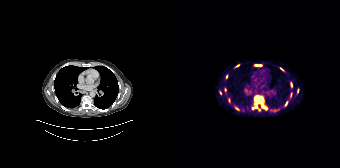
- Left: CT. Right: PSMA PET, same axial level, [68Ga]Ga-PSMA-11 tracer
- acquired on Siemens Biograph 64-4R TruePoint
- slice position z = -355 mm
- PET matrix 168×168, 4.1 mm in-plane voxel size
Findings: Coordinates are pixels of the whole 340×168 image, on the PET (right) panel. (showing 13 of 16 foci) PSMA-avid tumor lesion bounding boxes (x0,y0,x1,y1): [252,95,267,110]; [254,64,261,66]; [283,101,288,107]; [235,64,239,67]; [291,83,292,87]. Small PSMA-avid foci (2 to 4 PET voxels across) near (center x, center y): (225, 89); (220, 92); (236, 108); (281, 69); (226, 76); (272, 109); (228, 99); (278, 109).